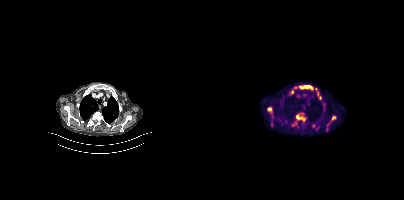
Coordinates are pixels of the whole 404×200 image, on the PET (right) panel. (showing 8 of 10 foci) PSMA-avid tumor lesion bounding boxes (x1, y1, x2, y2): x1=296 y1=114 x2=306 y2=121 / x1=299 y1=85 x2=312 y2=89 / x1=270 y1=118 x2=274 y2=127 / x1=267 y1=107 x2=272 y2=113 / x1=326 y1=124 x2=329 y2=131 / x1=291 y1=122 x2=296 y2=127. Small PSMA-avid foci (2 to 4 PET voxels across) near (center x, center y): (292, 93) / (302, 113).